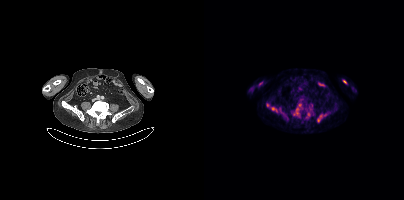
Findings: Coordinates are pixels of the whole 404×200 image, on the PET (right) panel. (showing 6 of 10 foci) PSMA-avid tumor lesion bounding boxes (x0, y0)-(x1, y1): (293, 103)-(301, 116) | (266, 103)-(277, 112) | (317, 114)-(326, 122) | (279, 108)-(281, 112). Small PSMA-avid foci (2 to 4 PET voxels across) near (center x, center y): (344, 81) | (308, 114).
- Paired axial CT (left) and PSMA PET (right), 18F tracer
- slice 145 of 401
- PET matrix 200×200, 4.1 mm in-plane voxel size